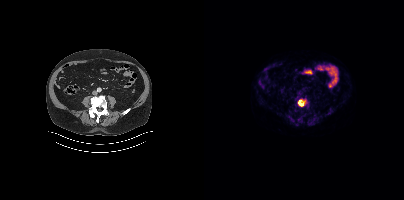
- Left: CT. Right: PSMA PET, same axial level, 18F tracer
- PET matrix 200×200, 4.1 mm in-plane voxel size
Findings: Coordinates are pixels of the whole 404×200 image, on the PET (right) panel. PSMA-avid tumor lesion bounding box (x0, y0)-(x1, y1): (298, 100)-(304, 106).